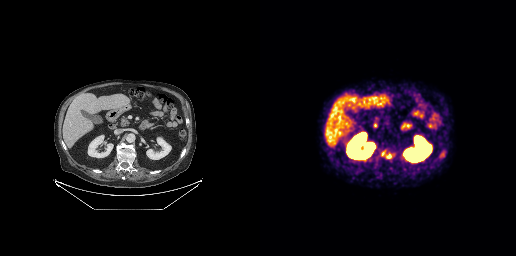
Coordinates are pixels of the whole 516×256 image, on the PET (right) panel. PSMA-avid tumor lesion bounding boxes (x0, y0)-(x1, y1): (386, 153)-(391, 158) / (381, 151)-(385, 155). Left: CT. Right: PSMA PET, same axial level, 68Ga tracer. PET matrix 256×256, 2.7 mm in-plane voxel size.